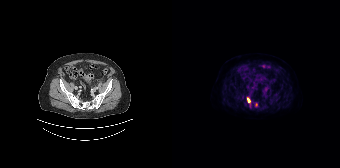
{"modality":"PSMA PET/CT","view":"axial","tracer":"18F-PSMA","image_size":[340,168],"boxes_on":"pet_panel","coord_format":"x0,y0,x1,y1","lesion_bboxes":[[247,97,250,103]],"small_foci_centers":[[256,104]]}